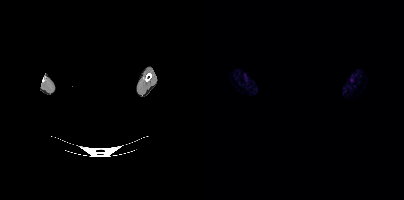
modality: PSMA PET/CT | tracer: [18F]PSMA-1007 | view: axial | PET matrix: 200×200 | de-identification: face masked with black rectangle
Negative for PSMA-avid disease on this slice.